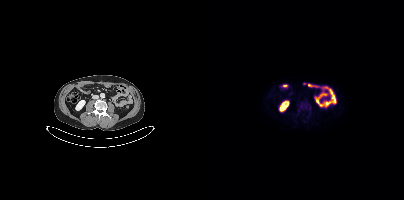
{"modality":"PSMA PET/CT","view":"axial","tracer":"18F","image_size":[404,200],"boxes_on":"pet_panel","coord_format":"x0,y0,x1,y1","lesion_bboxes":[],"small_foci_centers":[[309,108]]}